Two-panel axial: CT | PSMA PET, 18F-PSMA tracer. Acquired on Siemens Biograph mCT Flow 20. Slice 242 of 419. PET matrix 200×200, 4.1 mm in-plane voxel size.
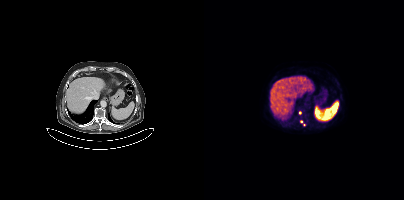
Coordinates are pixels of the whole 404×200 image, on the PET (right) panel. Small PSMA-avid foci (2 to 4 PET voxels across) near (center x, center y): (299, 112); (301, 121).